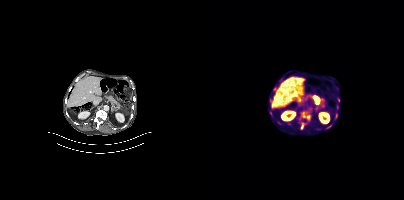
modality: PSMA PET/CT | tracer: 18F | view: axial
Coordinates are pixels of the whole 404×200 image, on the PET (right) panel. (showing 4 of 5 foci) PSMA-avid tumor lesion bounding boxes (x1, y1, x2, y2): x1=300 y1=122 x2=306 y2=129 / x1=303 y1=115 x2=310 y2=120 / x1=327 y1=125 x2=331 y2=128. Small PSMA-avid focus (2 to 4 PET voxels across) near (center x, center y): (273, 89).